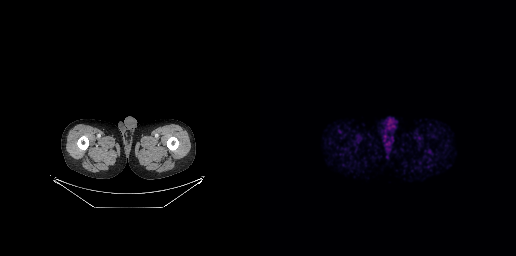
{"modality":"PSMA PET/CT","view":"axial","tracer":"68Ga","image_size":[516,256],"boxes_on":"pet_panel","coord_format":"x0,y0,x1,y1","psma_avid_lesions":false}